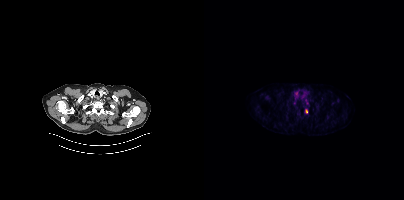
Coordinates are pixels of the whole 404×200 image, on the PET (right) panel. Small PSMA-avid focus (2 to 4 PET voxels across) near (center x, center y): (306, 111).
modality: PSMA PET/CT | tracer: [18F]PSMA-1007 | view: axial